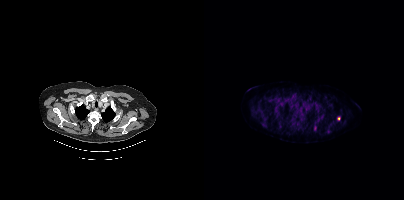
- Left: CT. Right: PSMA PET, same axial level, 18F tracer
- slice position z = -266 mm
- PET matrix 200×200, 4.1 mm in-plane voxel size
Findings: Coordinates are pixels of the whole 404×200 image, on the PET (right) panel. (showing 1 of 2 foci) Small PSMA-avid focus (2 to 4 PET voxels across) near (center x, center y): (338, 118).